modality: PSMA PET/CT | tracer: [18F]PSMA-1007 | view: axial | PET matrix: 200×200
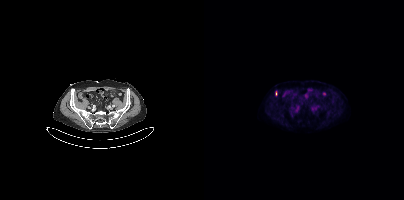
Only PSMA-avid lesion pieces thinner than 2 PET voxels on this slice (not listed).